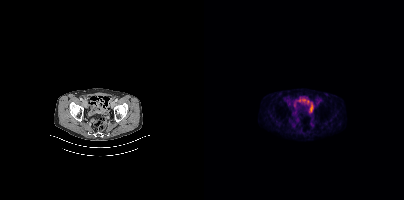
Negative for PSMA-avid disease on this slice.